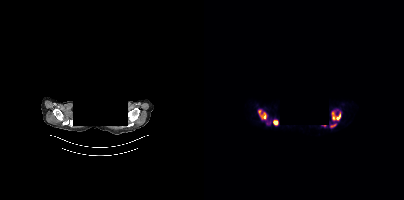
A rectangular block over the head has been blanked out for de-identification. Left: CT. Right: PSMA PET, same axial level, 68Ga-PSMA tracer. Acquired on Siemens Biograph mCT Flow 20. PET matrix 200×200, 4.1 mm in-plane voxel size. Coordinates are pixels of the whole 404×200 image, on the PET (right) panel. PSMA-avid tumor lesion bounding boxes (x0, y0)-(x1, y1): (332, 111)-(340, 120); (258, 109)-(266, 119); (267, 121)-(271, 125); (273, 121)-(277, 124); (331, 124)-(335, 128). Small PSMA-avid focus (2 to 4 PET voxels across) near (center x, center y): (336, 110).